Face de-identified by blanking a block of the head. Paired axial CT (left) and PSMA PET (right), [68Ga]Ga-PSMA-11 tracer. Slice 173 of 195.
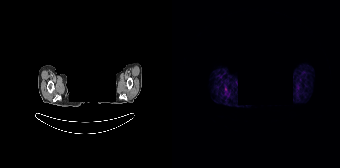
Coordinates are pixels of the whole 340×168 image, on the PET (right) panel. Small PSMA-avid focus (2 to 4 PET voxels across) near (center x, center y): (225, 89).